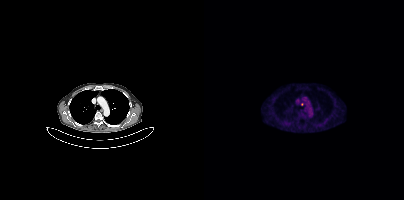
Coordinates are pixels of the whole 404×200 image, on the PET (right) panel. Small PSMA-avid focus (2 to 4 PET voxels across) near (center x, center y): (302, 104).
modality: PSMA PET/CT | tracer: 18F-PSMA | view: axial | PET matrix: 200×200